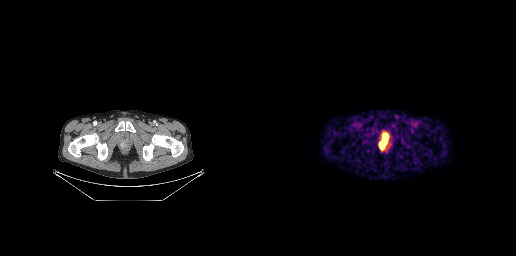
{"modality":"PSMA PET/CT","view":"axial","tracer":"68Ga","image_size":[516,256],"boxes_on":"pet_panel","coord_format":"x0,y0,x1,y1","lesion_bboxes":[[379,139,387,149]]}